modality: PSMA PET/CT | tracer: [18F]PSMA-1007 | view: axial | PET matrix: 200×200
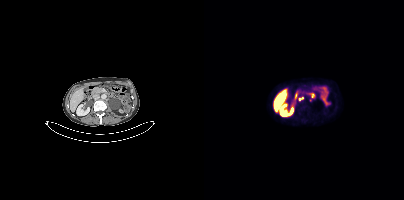
Coordinates are pixels of the whole 404×200 image, on the PET (right) panel. Small PSMA-avid foci (2 to 4 PET voxels across) near (center x, center y): (299, 99), (302, 97).